- Left: CT. Right: PSMA PET, same axial level, 18F-PSMA tracer
- slice position z = -647 mm
- PET matrix 256×256, 2.7 mm in-plane voxel size
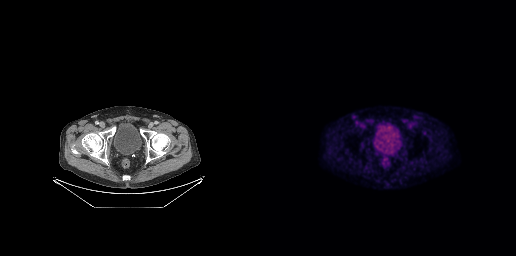
Findings: Negative for PSMA-avid disease on this slice.